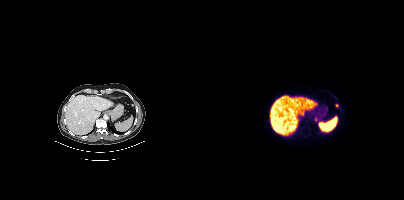
Findings: Coordinates are pixels of the whole 404×200 image, on the PET (right) panel. PSMA-avid tumor lesion bounding box (x1, y1, x2, y2): x1=315 y1=117 x2=317 y2=121. Small PSMA-avid focus (2 to 4 PET voxels across) near (center x, center y): (337, 105).
Technique: Two-panel axial: CT | PSMA PET, 18F tracer. acquired on Siemens Biograph mCT Flow 20. slice position z = -677 mm.